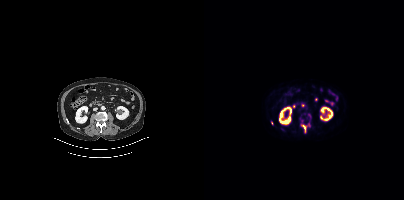
Coordinates are pixels of the whole 404×200 image, on the PET (right) panel. (showing 1 of 2 foci) PSMA-avid tumor lesion bounding box (x1, y1, x2, y2): x1=302 y1=125 x2=306 y2=133.